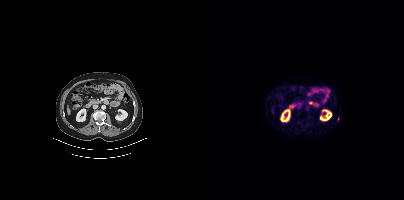
Two-panel axial: CT | PSMA PET, 18F tracer. Acquired on Siemens Biograph mCT Flow 20. Slice 182 of 401. Coordinates are pixels of the whole 404×200 image, on the PET (right) panel. Small PSMA-avid focus (2 to 4 PET voxels across) near (center x, center y): (338, 119).